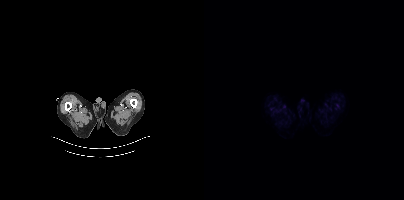
Negative for PSMA-avid disease on this slice.
modality: PSMA PET/CT | tracer: [18F]PSMA-1007 | view: axial